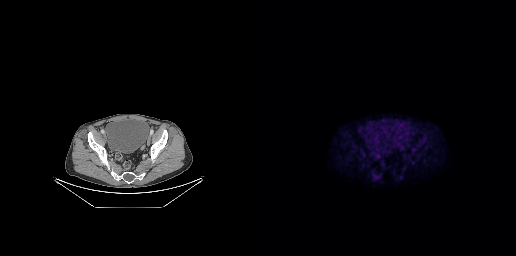
Findings: No tumor lesions annotated on this slice.
- Left: CT. Right: PSMA PET, same axial level, 18F-PSMA tracer
- acquired on GE Discovery 690